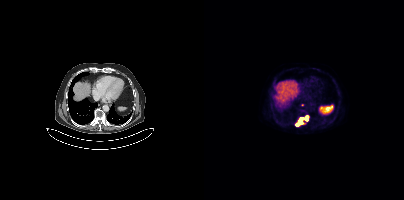
- Left: CT. Right: PSMA PET, same axial level, 18F-PSMA tracer
- acquired on Siemens Biograph mCT Flow 20
- slice 255 of 419
Findings: Coordinates are pixels of the whole 404×200 image, on the PET (right) panel. (showing 1 of 2 foci) PSMA-avid tumor lesion bounding box (x0,y0,x1,y1): [296,116,308,126].